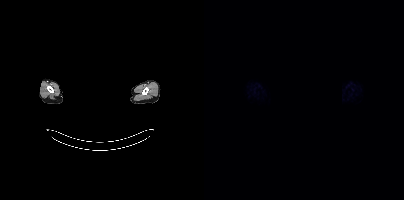
De-identified by setting a box covering the face to black before release. Two-panel axial: CT | PSMA PET, 18F tracer. Acquired on Siemens Biograph mCT Flow 20. PET matrix 200×200, 4.1 mm in-plane voxel size. Negative for PSMA-avid disease on this slice.